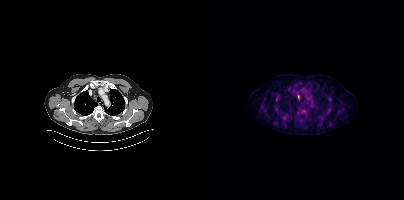
Left: CT. Right: PSMA PET, same axial level, [18F]PSMA-1007 tracer. Slice position z = 1674 mm. PET matrix 200×200, 4.1 mm in-plane voxel size. Coordinates are pixels of the whole 404×200 image, on the PET (right) panel. (showing 2 of 3 foci) Small PSMA-avid foci (2 to 4 PET voxels across) near (center x, center y): (298, 96), (276, 99).